Left: CT. Right: PSMA PET, same axial level, [18F]PSMA-1007 tracer. Slice 29 of 427.
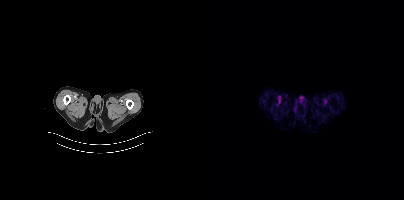
Negative for PSMA-avid disease on this slice.